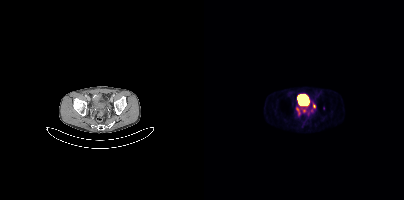
Coordinates are pixels of the whole 404×200 image, on the PET (right) panel. PSMA-avid tumor lesion bounding boxes (x0, y0)-(x1, y1): (296, 107)-(300, 114) | (313, 103)-(315, 107). Small PSMA-avid focus (2 to 4 PET voxels across) near (center x, center y): (304, 110).
modality: PSMA PET/CT | tracer: 68Ga-PSMA | view: axial